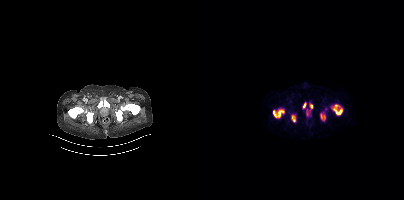
Negative for PSMA-avid disease on this slice.